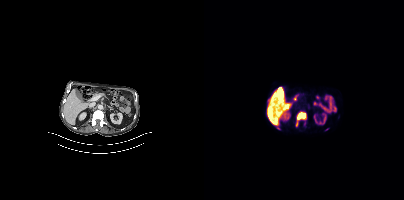
Paired axial CT (left) and PSMA PET (right), [18F]PSMA-1007 tracer. Acquired on Siemens Biograph mCT Flow 20. Slice 192 of 387.
Coordinates are pixels of the whole 404×200 image, on the PET (right) panel. PSMA-avid tumor lesion bounding boxes (partial; 1 more focus not listed):
| # | x0 | y0 | x1 | y1 |
|---|---|---|---|---|
| 1 | 296 | 112 | 306 | 126 |
| 2 | 276 | 125 | 279 | 129 |